modality: PSMA PET/CT | tracer: 68Ga | view: axial | PET matrix: 200×200
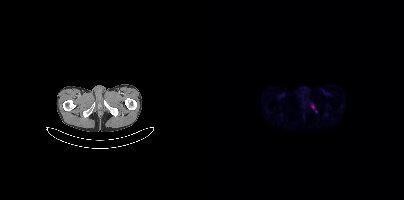
Coordinates are pixels of the whole 404×200 image, on the PET (right) panel. PSMA-avid tumor lesion bounding box (x0,y0,x1,y1): [311,103,314,109]. Small PSMA-avid focus (2 to 4 PET voxels across) near (center x, center y): (315, 111).